- Two-panel axial: CT | PSMA PET, 18F-PSMA tracer
- slice position z = -588 mm
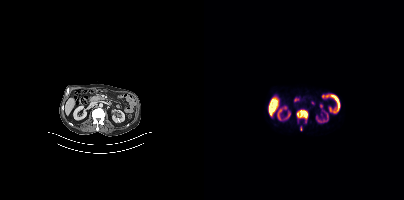
Findings: Coordinates are pixels of the whole 404×200 image, on the PET (right) panel. (showing 1 of 2 foci) PSMA-avid tumor lesion bounding box (x0, y0)-(x1, y1): (297, 110)-(307, 119).